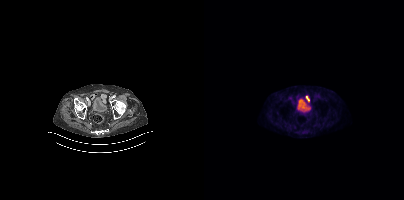
modality: PSMA PET/CT | tracer: 18F-PSMA | view: axial | PET matrix: 200×200
No PSMA-avid tumor lesions on this slice.